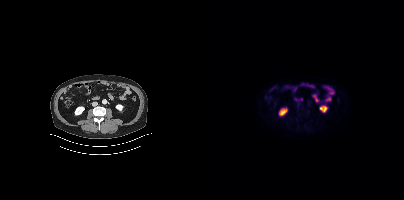
Negative for PSMA-avid disease on this slice.